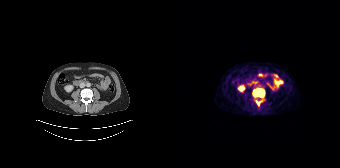
Coordinates are pixels of the whole 340×168 image, on the PET (right) panel. PSMA-avid tumor lesion bounding boxes (x0,y0,x1,y1): [253,88,264,97], [256,101,260,105].